Left: CT. Right: PSMA PET, same axial level, 68Ga tracer. Acquired on GE Discovery 690. PET matrix 256×256, 2.7 mm in-plane voxel size.
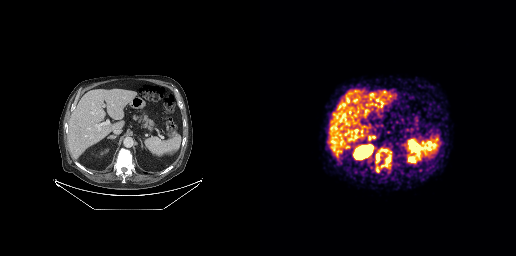
Coordinates are pixels of the whole 516×256 image, on the PET (right) panel. PSMA-avid tumor lesion bounding boxes:
| # | x0 | y0 | x1 | y1 |
|---|---|---|---|---|
| 1 | 376 | 148 | 391 | 167 |
| 2 | 376 | 166 | 379 | 172 |